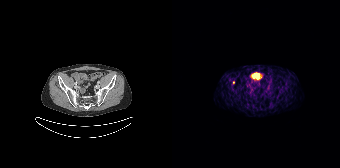
modality: PSMA PET/CT | tracer: 68Ga-PSMA | view: axial
Coordinates are pixels of the whole 340×168 image, on the PET (right) panel. Small PSMA-avid focus (2 to 4 PET voxels across) near (center x, center y): (233, 82).